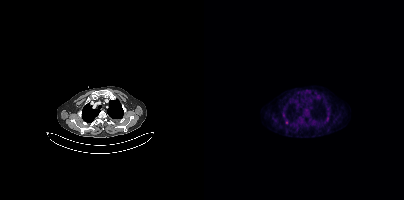
Coordinates are pixels of the whole 404×200 image, on the PET (right) panel. (showing 1 of 2 foci) Small PSMA-avid focus (2 to 4 PET voxels across) near (center x, center y): (286, 122).